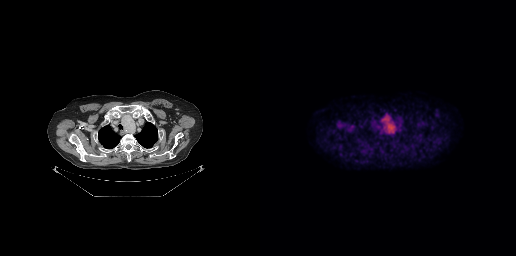
Coordinates are pixels of the whole 516×256 image, on the PET (right) panel. PSMA-avid tumor lesion bounding box (x1, y1, x2, y2): x1=381 y1=114 x2=396 y2=133.
modality: PSMA PET/CT | tracer: [18F]PSMA-1007 | view: axial